Technique: Two-panel axial: CT | PSMA PET, [18F]PSMA-1007 tracer. slice 215 of 415. PET matrix 200×200, 4.1 mm in-plane voxel size.
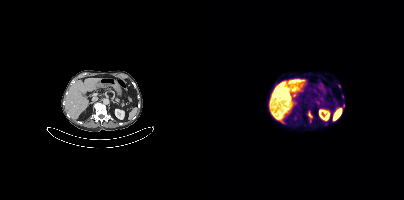
Findings: Coordinates are pixels of the whole 404×200 image, on the PET (right) panel. PSMA-avid tumor lesion bounding box (x1, y1, x2, y2): x1=309 y1=113 x2=311 y2=117. Small PSMA-avid focus (2 to 4 PET voxels across) near (center x, center y): (342, 96).